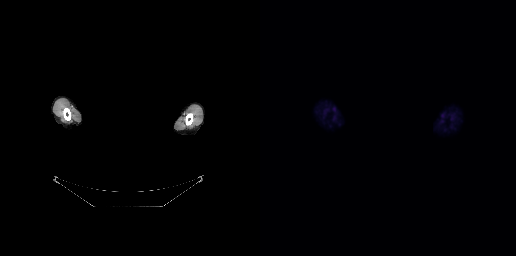
deidentification: privacy mask over head | modality: PSMA PET/CT | tracer: [18F]PSMA-1007 | view: axial
This slice has no annotated PSMA-avid lesion.